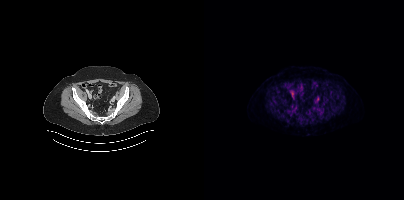
modality: PSMA PET/CT | tracer: [18F]PSMA-1007 | view: axial
This slice has no annotated PSMA-avid lesion.